modality: PSMA PET/CT | tracer: [18F]PSMA-1007 | view: axial
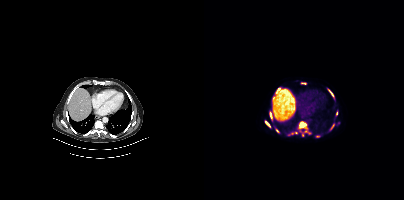
Coordinates are pixels of the whole 404×200 image, on the PET (right) panel. (showing 8 of 14 foci) PSMA-avid tumor lesion bounding boxes (x0, y0)-(x1, y1): (299, 121)-(306, 128); (265, 121)-(270, 126); (329, 90)-(333, 96); (270, 113)-(272, 118); (331, 124)-(334, 128). Small PSMA-avid foci (2 to 4 PET voxels across) near (center x, center y): (278, 89); (277, 130); (336, 113).